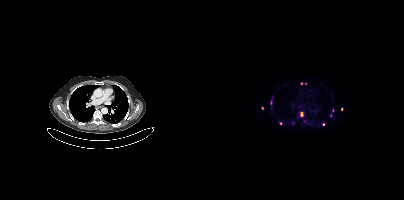
modality: PSMA PET/CT | tracer: 68Ga-PSMA | view: axial | PET matrix: 200×200
Coordinates are pixels of the whole 404×200 image, on the PET (right) panel. (showing 6 of 10 foci) PSMA-avid tumor lesion bounding box (x0,y0,x1,y1): [301,112,302,116]. Small PSMA-avid foci (2 to 4 PET voxels across) near (center x, center y): (341, 109); (323, 124); (280, 122); (262, 107); (332, 110).